Technique: Paired axial CT (left) and PSMA PET (right), [18F]PSMA-1007 tracer. slice 8 of 263. PET matrix 256×256, 2.7 mm in-plane voxel size.
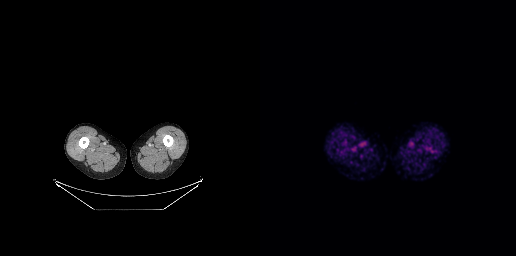
Findings: No PSMA-avid tumor lesions on this slice.